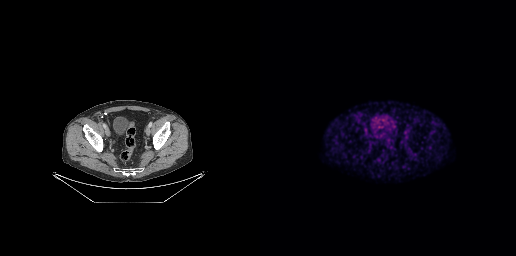
{"modality":"PSMA PET/CT","view":"axial","tracer":"18F-PSMA","image_size":[516,256],"boxes_on":"pet_panel","coord_format":"x0,y0,x1,y1","psma_avid_lesions":false}